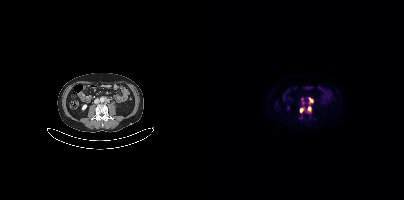
Paired axial CT (left) and PSMA PET (right), [18F]PSMA-1007 tracer. Acquired on Siemens Biograph mCT Flow 20. PET matrix 200×200, 4.1 mm in-plane voxel size. Coordinates are pixels of the whole 404×200 image, on the PET (right) panel. (showing 4 of 6 foci) PSMA-avid tumor lesion bounding boxes (x1, y1, x2, y2): x1=309 y1=98 x2=312 y2=102 | x1=300 y1=108 x2=303 y2=112. Small PSMA-avid foci (2 to 4 PET voxels across) near (center x, center y): (309, 108) | (302, 102).